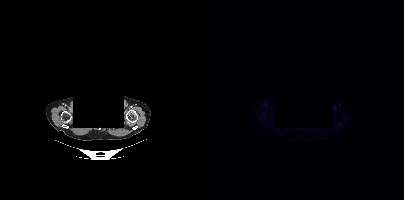
{"image_size":[404,200],"boxes_on":"pet_panel","coord_format":"x0,y0,x1,y1","psma_avid_lesions":false,"modality":"PSMA PET/CT","view":"axial","tracer":"[18F]PSMA-1007","redaction":"head region blacked out before release"}